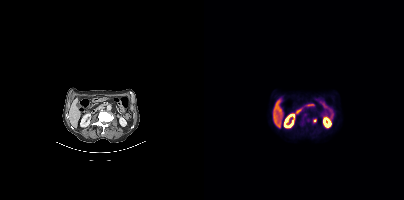
modality: PSMA PET/CT | tracer: 18F-PSMA | view: axial
Coordinates are pixels of the whole 404×200 image, on the PET (right) panel. Small PSMA-avid focus (2 to 4 PET voxels across) near (center x, center y): (315, 120).